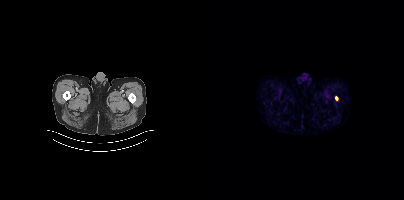
{"modality":"PSMA PET/CT","view":"axial","tracer":"[68Ga]Ga-PSMA-11","image_size":[404,200],"boxes_on":"pet_panel","coord_format":"x0,y0,x1,y1","lesion_bboxes":[],"small_foci_centers":[[336,98]]}